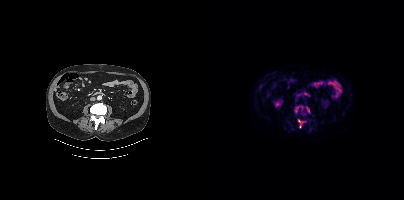
{"modality":"PSMA PET/CT","view":"axial","tracer":"18F-PSMA","image_size":[404,200],"boxes_on":"pet_panel","coord_format":"x0,y0,x1,y1","partial":true,"lesion_bboxes":[[298,119,303,127],[307,107,309,112]],"small_foci_centers":[[295,110]]}